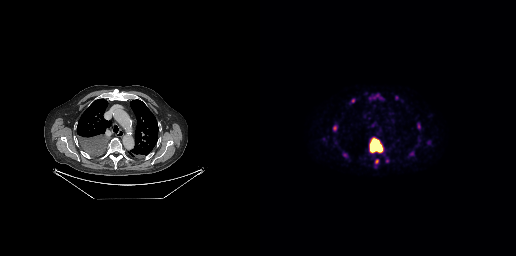
Technique: Two-panel axial: CT | PSMA PET, 18F tracer.
Findings: Coordinates are pixels of the whole 516×256 image, on the PET (right) panel. (showing 7 of 8 foci) PSMA-avid tumor lesion bounding boxes (x0,y0,x1,y1): [369,137,383,153] [417,123,420,128] [333,126,336,130] [375,159,378,163]. Small PSMA-avid foci (2 to 4 PET voxels across) near (center x, center y): (352, 100) (396, 97) (345, 154).